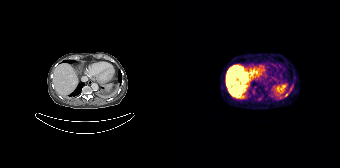
Left: CT. Right: PSMA PET, same axial level, 68Ga tracer. Slice 119 of 195. Negative for PSMA-avid disease on this slice.